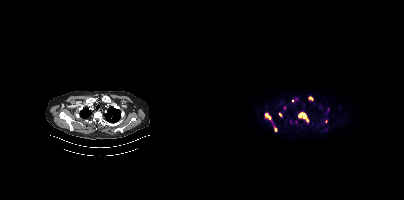
Coordinates are pixels of the whole 404×200 image, on the PET (right) panel. (showing 7 of 8 foci) PSMA-avid tumor lesion bounding boxes (x0,y0,x1,y1): [298,112,308,122], [265,113,271,119], [308,96,313,100], [274,127,277,131]. Small PSMA-avid foci (2 to 4 PET voxels across) near (center x, center y): (280, 114), (292, 100), (328, 108).
modality: PSMA PET/CT | tracer: 18F | view: axial | PET matrix: 200×200